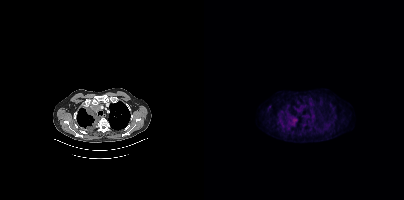
Two-panel axial: CT | PSMA PET, 18F-PSMA tracer. Slice position z = -960 mm. PET matrix 200×200, 4.1 mm in-plane voxel size. Coordinates are pixels of the whole 404×200 image, on the PET (right) panel. PSMA-avid tumor lesion bounding box (x1, y1, x2, y2): x1=289 y1=117 x2=297 y2=127.